modality: PSMA PET/CT | tracer: [18F]PSMA-1007 | view: axial
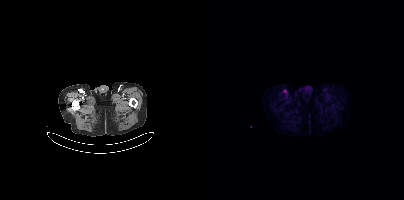
Coordinates are pixels of the whole 404×200 image, on the PET (right) panel. Small PSMA-avid focus (2 to 4 PET voxels across) near (center x, center y): (285, 91).